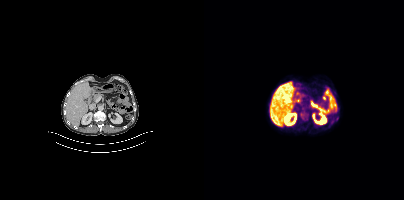
Findings: No PSMA-avid tumor lesions on this slice.
Technique: Left: CT. Right: PSMA PET, same axial level, [18F]PSMA-1007 tracer.